Left: CT. Right: PSMA PET, same axial level, [18F]PSMA-1007 tracer. Acquired on GE Discovery 690. Slice position z = -928 mm.
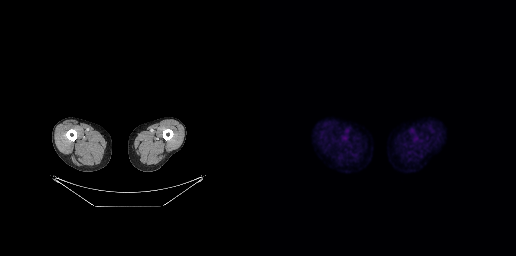
This slice has no annotated PSMA-avid lesion.